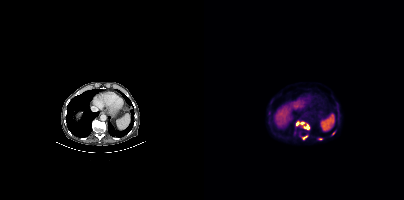
Two-panel axial: CT | PSMA PET, 18F-PSMA tracer. Slice 238 of 435. Coordinates are pixels of the whole 404×200 image, on the PET (right) panel. PSMA-avid tumor lesion bounding box (x1, y1, x2, y2): x1=303 y1=124 x2=309 y2=129. Small PSMA-avid foci (2 to 4 PET voxels across) near (center x, center y): (297, 123); (302, 123); (304, 137); (333, 133); (320, 138).